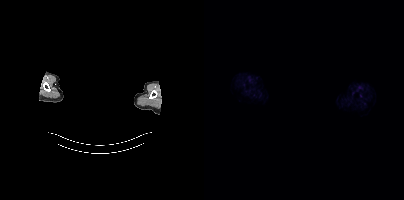
A rectangular block over the head has been blanked out for de-identification.
No PSMA-avid tumor lesions on this slice.